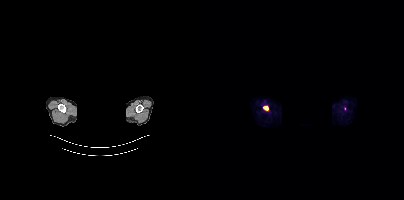
Coordinates are pixels of the whole 404×200 image, on the PET (right) panel. PSMA-avid tumor lesion bounding box (x1, y1, x2, y2): x1=263 y1=105 x2=268 y2=111. Any black rectangle over the head is a privacy mask, not anatomy. Left: CT. Right: PSMA PET, same axial level, 18F tracer. Slice position z = -364 mm.